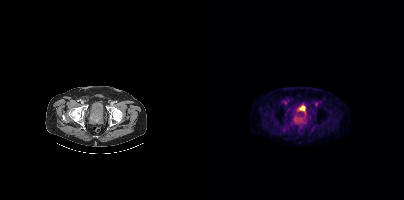
{"modality":"PSMA PET/CT","view":"axial","tracer":"[18F]PSMA-1007","image_size":[404,200],"boxes_on":"pet_panel","coord_format":"x0,y0,x1,y1","partial":true,"lesion_bboxes":[],"small_foci_centers":[[296,118]]}